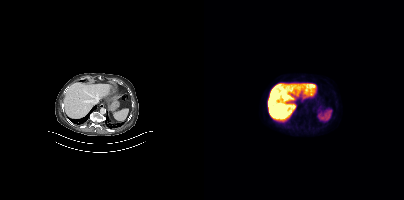
- Paired axial CT (left) and PSMA PET (right), [18F]PSMA-1007 tracer
Findings: This slice has no annotated PSMA-avid lesion.